modality: PSMA PET/CT | tracer: 68Ga | view: axial | PET matrix: 256×256
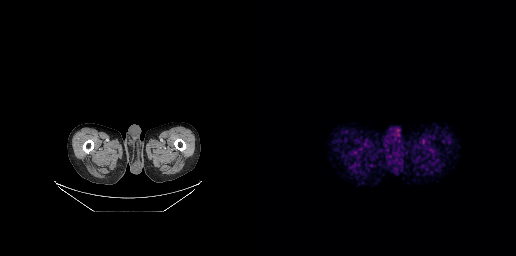
No PSMA-avid tumor lesions on this slice.